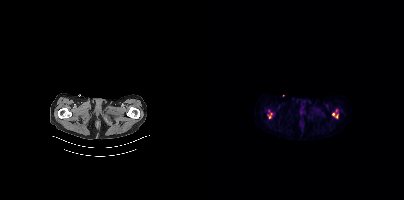
Left: CT. Right: PSMA PET, same axial level, 18F tracer. Slice 75 of 466. PET matrix 200×200, 4.1 mm in-plane voxel size.
Coordinates are pixels of the whole 404×200 image, on the PET (right) panel. PSMA-avid tumor lesion bounding boxes (partial; 1 more focus not listed):
| # | x0 | y0 | x1 | y1 |
|---|---|---|---|---|
| 1 | 332 | 113 | 338 | 117 |
| 2 | 267 | 113 | 272 | 118 |
Small PSMA-avid focus (2 to 4 PET voxels across) near (center x, center y): (336, 110).